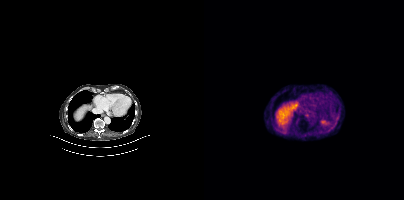
No PSMA-avid tumor lesions on this slice.